Paired axial CT (left) and PSMA PET (right), 18F-PSMA tracer. Slice position z = -860 mm.
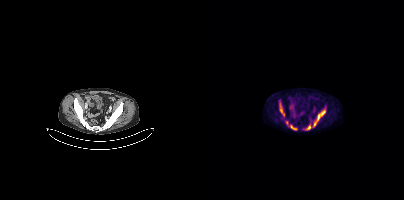
Coordinates are pixels of the whole 404×200 image, on the PET (right) panel. PSMA-avid tumor lesion bounding boxes:
| # | x0 | y0 | x1 | y1 |
|---|---|---|---|---|
| 1 | 314 | 107 | 325 | 126 |
| 2 | 279 | 103 | 284 | 115 |
| 3 | 290 | 125 | 297 | 130 |
| 4 | 306 | 126 | 310 | 129 |
Small PSMA-avid focus (2 to 4 PET voxels across) near (center x, center y): (286, 122).